Technique: Two-panel axial: CT | PSMA PET, 18F-PSMA tracer. slice 300 of 403. PET matrix 200×200, 4.1 mm in-plane voxel size.
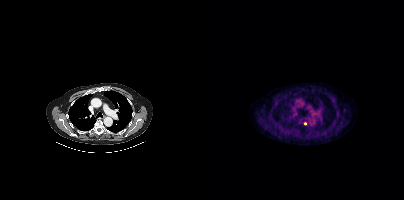
Findings: Coordinates are pixels of the whole 404×200 image, on the PET (right) panel. Small PSMA-avid focus (2 to 4 PET voxels across) near (center x, center y): (305, 123).